Paired axial CT (left) and PSMA PET (right), [18F]PSMA-1007 tracer. Acquired on Siemens Biograph mCT Flow 20. Slice 3 of 466.
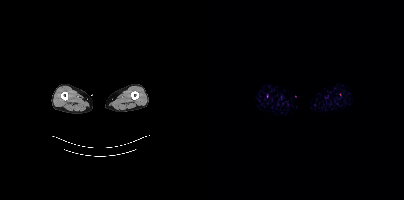
No tumor lesions annotated on this slice.